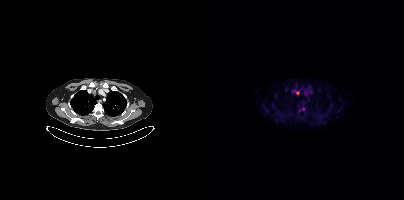
Paired axial CT (left) and PSMA PET (right), 18F-PSMA tracer. Acquired on Siemens Biograph mCT Flow 20. Coordinates are pixels of the whole 404×200 image, on the PET (right) panel. PSMA-avid tumor lesion bounding box (x1, y1, x2, y2): x1=293 y1=90 x2=299 y2=94. Small PSMA-avid foci (2 to 4 PET voxels across) near (center x, center y): (303, 108) / (299, 110).